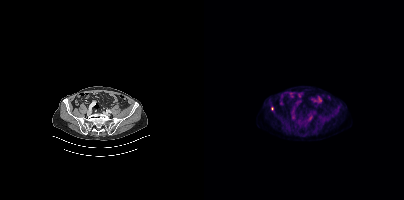
Technique: Paired axial CT (left) and PSMA PET (right), 18F tracer. slice 140 of 442. PET matrix 200×200, 4.1 mm in-plane voxel size.
Findings: Coordinates are pixels of the whole 404×200 image, on the PET (right) panel. Small PSMA-avid foci (2 to 4 PET voxels across) near (center x, center y): (310, 117); (272, 108).